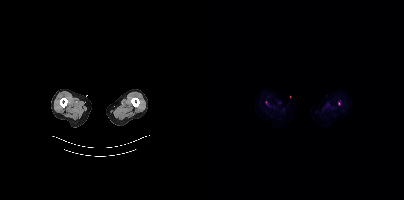
Two-panel axial: CT | PSMA PET, 18F-PSMA tracer. Acquired on Siemens Biograph mCT Flow 20. Coordinates are pixels of the whole 404×200 image, on the PET (right) panel. Small PSMA-avid foci (2 to 4 PET voxels across) near (center x, center y): (266, 102); (339, 103).